Technique: Two-panel axial: CT | PSMA PET, 18F-PSMA tracer. acquired on Siemens Biograph mCT Flow 20. slice position z = -1078 mm.
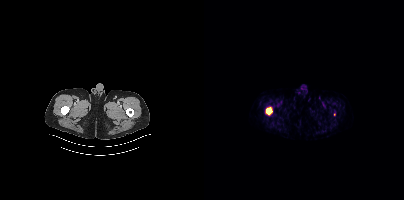
Findings: Coordinates are pixels of the whole 404×200 image, on the PET (right) panel. PSMA-avid tumor lesion bounding box (x0,y0,x1,y1): [266,107,272,114].